Two-panel axial: CT | PSMA PET, 18F-PSMA tracer. Acquired on Siemens Biograph mCT Flow 20. PET matrix 200×200, 4.1 mm in-plane voxel size.
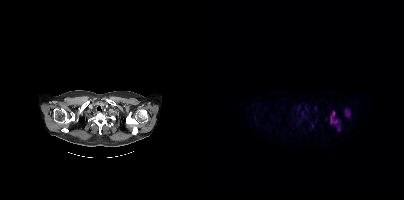
Coordinates are pixels of the whole 404×200 image, on the PET (right) panel. PSMA-avid tumor lesion bounding boxes (partial; 1 more focus not listed):
| # | x0 | y0 | x1 | y1 |
|---|---|---|---|---|
| 1 | 346 | 110 | 350 | 115 |
| 2 | 331 | 118 | 337 | 122 |
| 3 | 338 | 125 | 340 | 130 |
Small PSMA-avid foci (2 to 4 PET voxels across) near (center x, center y): (333, 113); (312, 125).